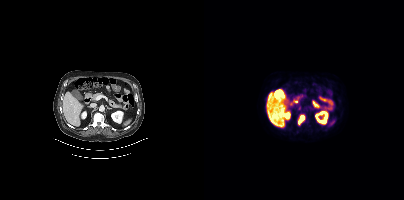
Coordinates are pixels of the whole 404×200 image, on the PET (right) panel. PSMA-avid tumor lesion bounding box (x1, y1, x2, y2): x1=298 y1=115 x2=305 y2=124.